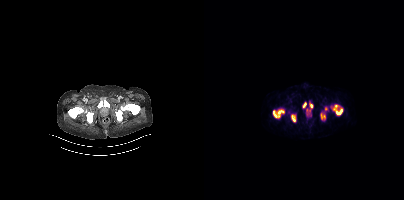
No tumor lesions annotated on this slice.